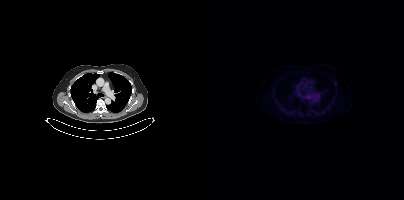
Two-panel axial: CT | PSMA PET, 68Ga tracer. Slice position z = -1302 mm. Coordinates are pixels of the whole 404×200 image, on the PET (right) panel. Small PSMA-avid focus (2 to 4 PET voxels across) near (center x, center y): (335, 83).